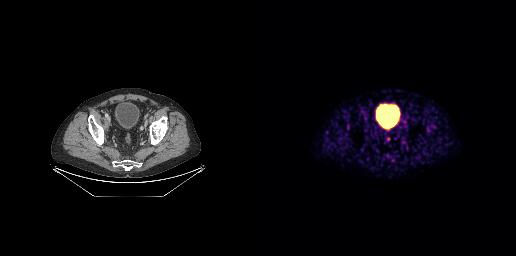
No PSMA-avid tumor lesions on this slice. Two-panel axial: CT | PSMA PET, 68Ga tracer. Slice position z = -831 mm.